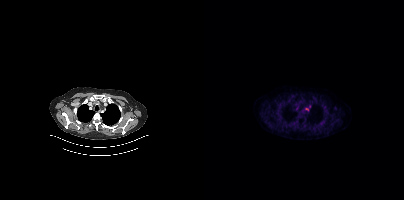
Coordinates are pixels of the whole 404×200 image, on the PET (right) panel. Small PSMA-avid focus (2 to 4 PET voxels across) near (center x, center y): (307, 109).